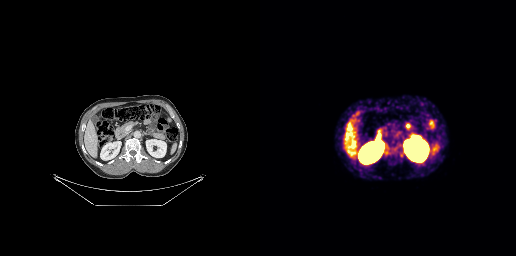
modality: PSMA PET/CT | tracer: [68Ga]Ga-PSMA-11 | view: axial
No PSMA-avid tumor lesions on this slice.